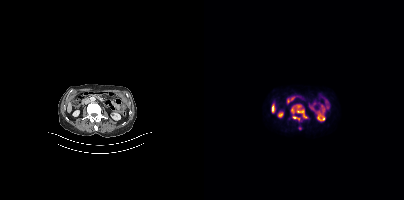
Coordinates are pixels of the whole 404×200 image, on the PET (right) panel. PSMA-avid tumor lesion bounding box (x0,y0,x1,y1): [291,104,307,121]. Small PSMA-avid focus (2 to 4 PET voxels across) near (center x, center y): (300, 128). Paired axial CT (left) and PSMA PET (right), [18F]PSMA-1007 tracer. Acquired on Siemens Biograph mCT Flow 20. Slice 170 of 421. PET matrix 200×200, 4.1 mm in-plane voxel size.